Technique: Left: CT. Right: PSMA PET, same axial level, 18F-PSMA tracer. acquired on Siemens Biograph mCT Flow 20.
Note: Facial anatomy redacted by setting a rectangular region of the head to black.
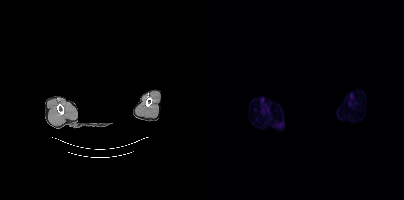
Findings: This slice has no annotated PSMA-avid lesion.